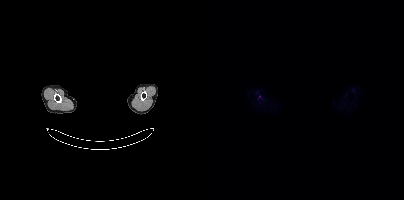
Any black rectangle over the head is a privacy mask, not anatomy. Paired axial CT (left) and PSMA PET (right), 18F-PSMA tracer. Slice position z = 514 mm. PET matrix 200×200, 4.1 mm in-plane voxel size. Coordinates are pixels of the whole 404×200 image, on the PET (right) panel. Small PSMA-avid focus (2 to 4 PET voxels across) near (center x, center y): (259, 96).